Paired axial CT (left) and PSMA PET (right), 18F tracer. Acquired on GE Discovery 690.
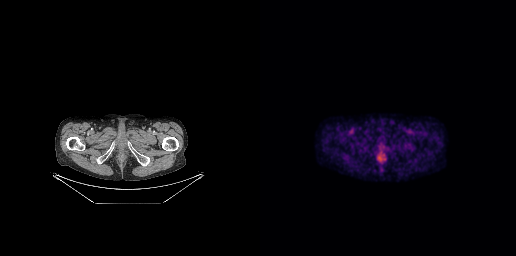
Negative for PSMA-avid disease on this slice.